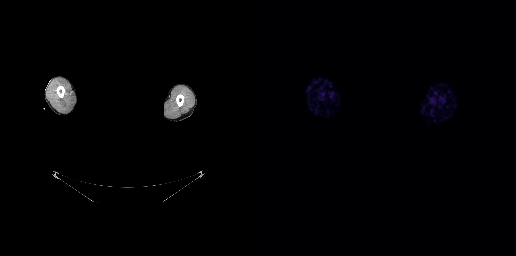
{"image_size":[516,256],"boxes_on":"pet_panel","coord_format":"x0,y0,x1,y1","psma_avid_lesions":false,"deidentification":"rectangular block over head set to black","modality":"PSMA PET/CT","view":"axial","tracer":"18F-PSMA"}